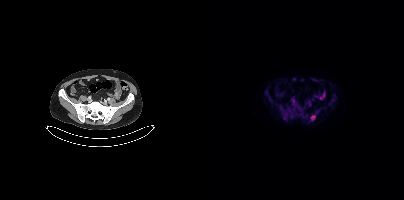
Paired axial CT (left) and PSMA PET (right), 18F tracer. Slice position z = -1445 mm. Coordinates are pixels of the whole 404×200 image, on the PET (right) panel. PSMA-avid tumor lesion bounding box (x0,y0,x1,y1): [311,115,315,120]. Small PSMA-avid focus (2 to 4 PET voxels across) near (center x, center y): (286, 115).